Two-panel axial: CT | PSMA PET, [18F]PSMA-1007 tracer. Acquired on Siemens Biograph mCT Flow 20. Slice 42 of 383. PET matrix 200×200, 4.1 mm in-plane voxel size.
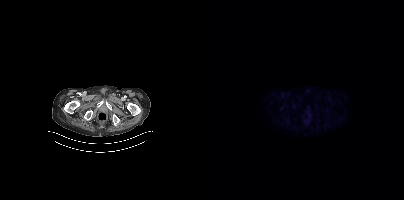
No PSMA-avid tumor lesions on this slice.